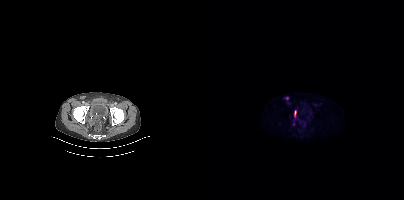
Coordinates are pixels of the whole 404×200 image, on the PET (right) panel. PSMA-avid tumor lesion bounding box (x0, y0)-(x1, y1): (294, 110)-(296, 116). Small PSMA-avid foci (2 to 4 PET voxels across) near (center x, center y): (286, 98) / (304, 123).